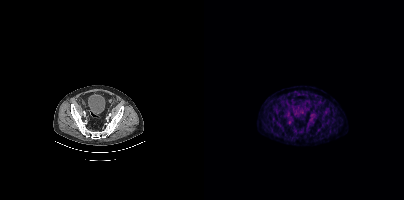
{"modality":"PSMA PET/CT","view":"axial","tracer":"18F","image_size":[404,200],"boxes_on":"pet_panel","coord_format":"x0,y0,x1,y1","psma_avid_lesions":false}